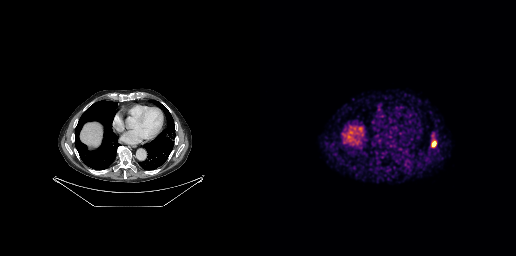
Technique: Paired axial CT (left) and PSMA PET (right), 68Ga-PSMA tracer. PET matrix 256×256, 2.7 mm in-plane voxel size.
Findings: Coordinates are pixels of the whole 516×256 image, on the PET (right) panel. PSMA-avid tumor lesion bounding boxes (x0,y0,x1,y1): [431,141,436,147]; [431,132,435,136].